Left: CT. Right: PSMA PET, same axial level, 18F-PSMA tracer. Slice position z = -684 mm. PET matrix 256×256, 2.7 mm in-plane voxel size.
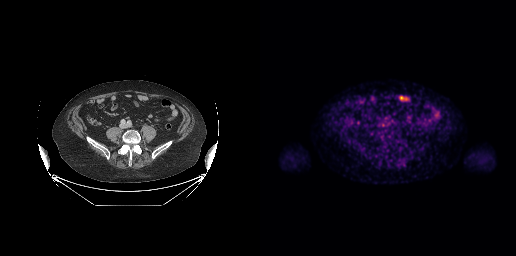
No tumor lesions annotated on this slice.